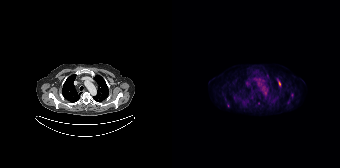
Technique: Left: CT. Right: PSMA PET, same axial level, [18F]PSMA-1007 tracer.
Findings: Coordinates are pixels of the whole 340×168 image, on the PET (right) panel. (showing 2 of 4 foci) PSMA-avid tumor lesion bounding box (x1, y1, x2, y2): x1=278 y1=80 x2=280 y2=86. Small PSMA-avid focus (2 to 4 PET voxels across) near (center x, center y): (291, 95).